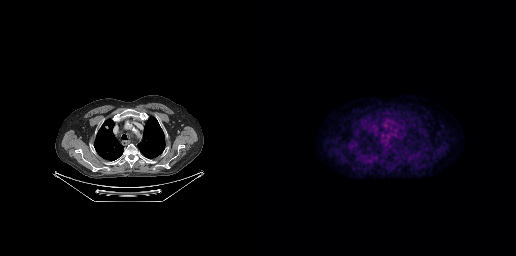
Findings: Only PSMA-avid lesion pieces thinner than 2 PET voxels on this slice (not listed).
Technique: Left: CT. Right: PSMA PET, same axial level, 18F-PSMA tracer. slice position z = -224 mm.